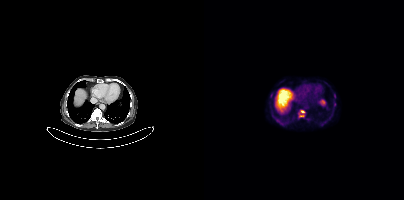
Findings: Coordinates are pixels of the whole 404×200 image, on the PET (right) panel. PSMA-avid tumor lesion bounding box (x0,y0,x1,y1): [299,110,305,117].
- Left: CT. Right: PSMA PET, same axial level, 18F-PSMA tracer
- acquired on Siemens Biograph mCT Flow 20
- slice position z = -466 mm